- Paired axial CT (left) and PSMA PET (right), 68Ga tracer
- slice 43 of 195
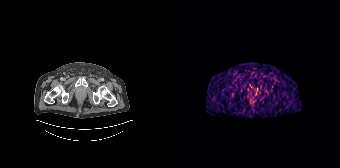
Findings: Negative for PSMA-avid disease on this slice.